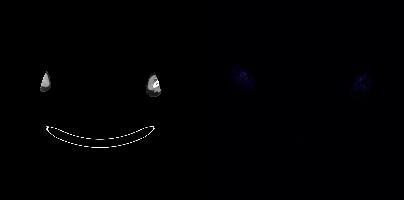
The face region was removed for patient privacy by blanking a rectangle over the head.
No PSMA-avid tumor lesions on this slice.